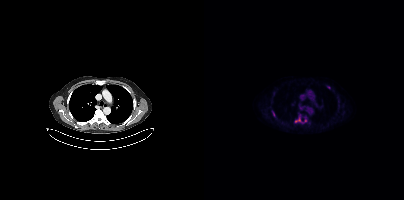
{"modality":"PSMA PET/CT","view":"axial","tracer":"18F-PSMA","image_size":[404,200],"boxes_on":"pet_panel","coord_format":"x0,y0,x1,y1","lesion_bboxes":[[295,118,300,122],[272,111,275,116]],"small_foci_centers":[[328,87],[305,120]]}